Left: CT. Right: PSMA PET, same axial level, 18F tracer. Acquired on Siemens Biograph mCT Flow 20.
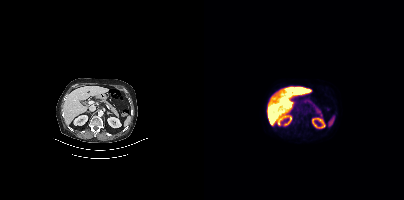
No PSMA-avid tumor lesions on this slice.